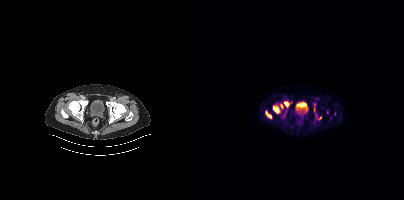
Coordinates are pixels of the whole 404×200 image, on the PET (right) panel. (showing 3 of 6 foci) PSMA-avid tumor lesion bounding boxes (x0,y0,x1,y1): [273,107,278,112], [284,102,288,106]. Small PSMA-avid focus (2 to 4 PET voxels across) near (center x, center y): (269, 116).